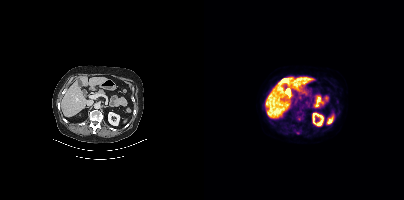
Findings: Coordinates are pixels of the whole 404×200 image, on the PET (right) panel. Small PSMA-avid focus (2 to 4 PET voxels across) near (center x, center y): (298, 132).
Technique: Two-panel axial: CT | PSMA PET, 18F-PSMA tracer. acquired on Siemens Biograph mCT Flow 20. slice position z = -552 mm.